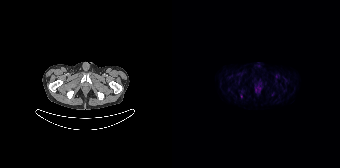
Left: CT. Right: PSMA PET, same axial level, 18F-PSMA tracer. Acquired on Siemens Biograph 64-4R TruePoint. This slice has no annotated PSMA-avid lesion.